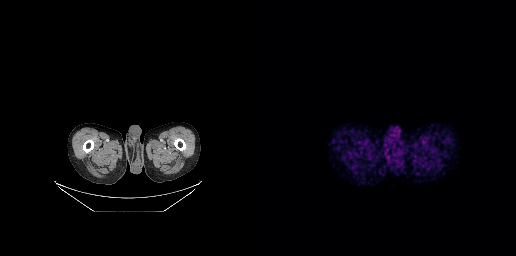
Negative for PSMA-avid disease on this slice. Two-panel axial: CT | PSMA PET, 68Ga tracer. Acquired on GE Discovery 690. Slice position z = -791 mm.